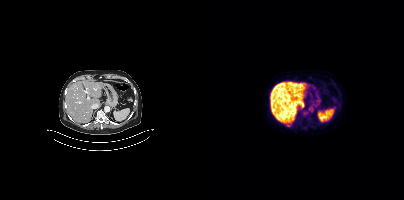
Technique: Paired axial CT (left) and PSMA PET (right), 18F tracer. acquired on Siemens Biograph mCT Flow 20. slice 224 of 393. PET matrix 200×200, 4.1 mm in-plane voxel size.
Findings: Coordinates are pixels of the whole 404×200 image, on the PET (right) panel. Small PSMA-avid foci (2 to 4 PET voxels across) near (center x, center y): (305, 113), (287, 125).